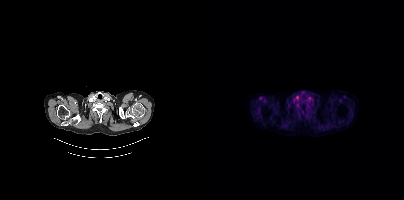
Findings: This slice has no annotated PSMA-avid lesion.
Technique: Paired axial CT (left) and PSMA PET (right), 18F-PSMA tracer. acquired on Siemens Biograph mCT Flow 20. slice 387 of 454. PET matrix 200×200, 4.1 mm in-plane voxel size.